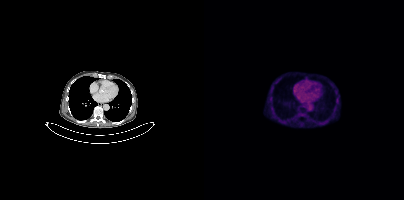
modality: PSMA PET/CT | tracer: 18F | view: axial
No tumor lesions annotated on this slice.